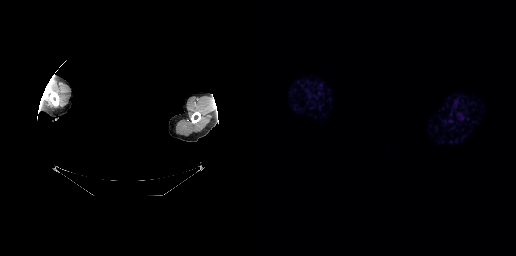
Left: CT. Right: PSMA PET, same axial level, 68Ga tracer. Acquired on GE Discovery 690. Slice 254 of 263. The face region was removed for patient privacy by blanking a rectangle over the head. No PSMA-avid tumor lesions on this slice.